- Two-panel axial: CT | PSMA PET, 18F-PSMA tracer
- acquired on Siemens Biograph mCT Flow 20
- PET matrix 200×200, 4.1 mm in-plane voxel size
- face de-identified by blanking a block of the head
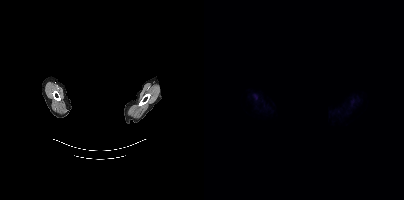
Findings: No PSMA-avid tumor lesions on this slice.